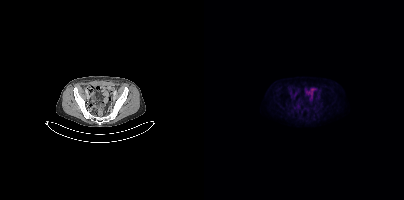
{"modality":"PSMA PET/CT","view":"axial","tracer":"[18F]PSMA-1007","image_size":[404,200],"boxes_on":"pet_panel","coord_format":"x0,y0,x1,y1","psma_avid_lesions":false}